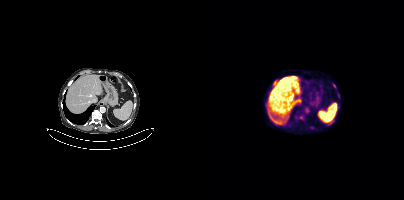
Left: CT. Right: PSMA PET, same axial level, 18F tracer. PET matrix 200×200, 4.1 mm in-plane voxel size. Coordinates are pixels of the whole 404×200 image, on the PET (right) panel. (showing 1 of 2 foci) Small PSMA-avid focus (2 to 4 PET voxels across) near (center x, center y): (301, 117).